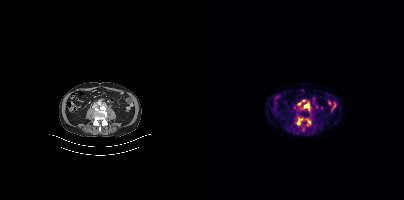
Two-panel axial: CT | PSMA PET, 18F-PSMA tracer.
Coordinates are pixels of the whole 404×200 image, on the PET (right) panel. PSMA-avid tumor lesion bounding boxes (partial; 1 more focus not listed):
| # | x0 | y0 | x1 | y1 |
|---|---|---|---|---|
| 1 | 297 | 119 | 302 | 124 |
| 2 | 304 | 104 | 308 | 106 |
Small PSMA-avid focus (2 to 4 PET voxels across) near (center x, center y): (309, 121).